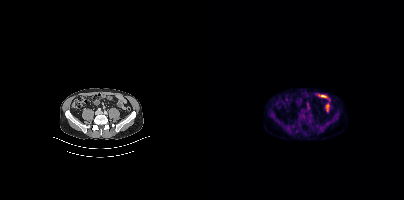
Coordinates are pixels of the whole 404×200 image, on the PET (right) panel. Small PSMA-avid focus (2 to 4 PET voxels across) near (center x, center y): (307, 120).